Left: CT. Right: PSMA PET, same axial level, [18F]PSMA-1007 tracer. Slice 93 of 423. PET matrix 200×200, 4.1 mm in-plane voxel size.
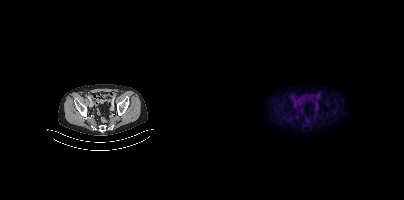
This slice has no annotated PSMA-avid lesion.